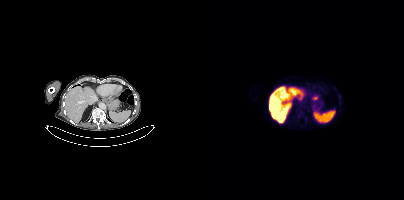
No tumor lesions annotated on this slice.